- Left: CT. Right: PSMA PET, same axial level, [18F]PSMA-1007 tracer
- acquired on Siemens Biograph mCT Flow 20
- PET matrix 200×200, 4.1 mm in-plane voxel size
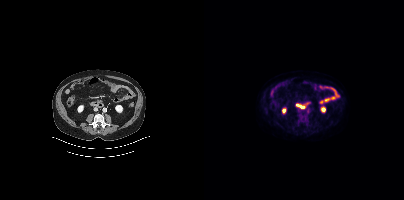
Findings: No tumor lesions annotated on this slice.